- Left: CT. Right: PSMA PET, same axial level, [18F]PSMA-1007 tracer
- slice 329 of 433
- PET matrix 200×200, 4.1 mm in-plane voxel size
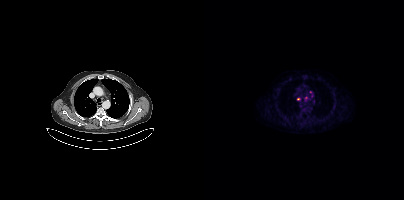
Findings: Coordinates are pixels of the whole 404×200 image, on the PET (right) panel. (showing 2 of 3 foci) Small PSMA-avid foci (2 to 4 PET voxels across) near (center x, center y): (298, 98) | (310, 91).